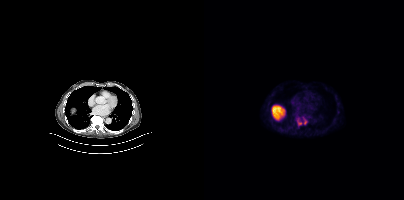
Coordinates are pixels of the whole 404×200 image, on the PET (right) panel. (showing 2 of 3 foci) PSMA-avid tumor lesion bounding boxes (x0,y0,x1,y1): [297,118,302,125] [304,119,307,124].